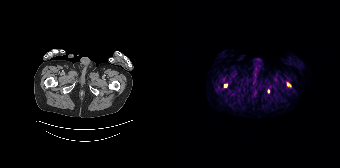
Left: CT. Right: PSMA PET, same axial level, [68Ga]Ga-PSMA-11 tracer. Slice 50 of 195. PET matrix 168×168, 4.1 mm in-plane voxel size. Coordinates are pixels of the whole 340×168 image, on the PET (right) panel. (showing 2 of 4 foci) Small PSMA-avid foci (2 to 4 PET voxels across) near (center x, center y): (225, 85) | (268, 91).